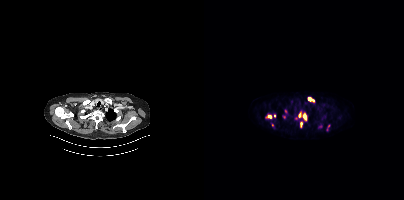
Paired axial CT (left) and PSMA PET (right), 18F-PSMA tracer. Acquired on Siemens Biograph mCT Flow 20.
Coordinates are pixels of the whole 404×200 image, on the PET (right) panel. PSMA-avid tumor lesion bounding boxes (partial; 3 more foci not listed):
| # | x0 | y0 | x1 | y1 |
|---|---|---|---|---|
| 1 | 298 | 112 | 306 | 120 |
| 2 | 308 | 97 | 314 | 102 |
| 3 | 266 | 115 | 271 | 118 |
| 4 | 300 | 122 | 302 | 127 |
Small PSMA-avid foci (2 to 4 PET voxels across) near (center x, center y): (274, 116); (272, 124).